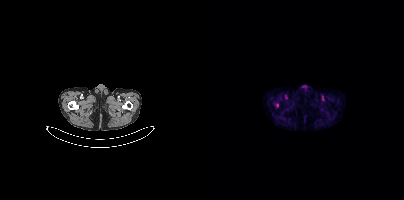
Two-panel axial: CT | PSMA PET, [18F]PSMA-1007 tracer.
Coordinates are pixels of the whole 404×200 image, on the PET (right) panel. PSMA-avid tumor lesion bounding boxes:
| # | x0 | y0 | x1 | y1 |
|---|---|---|---|---|
| 1 | 276 | 103 | 278 | 107 |